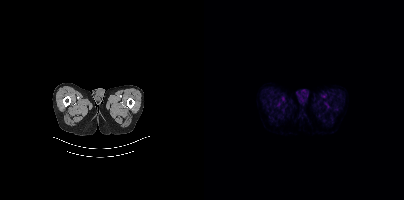
{"modality":"PSMA PET/CT","view":"axial","tracer":"[18F]PSMA-1007","image_size":[404,200],"boxes_on":"pet_panel","coord_format":"x0,y0,x1,y1","psma_avid_lesions":false}